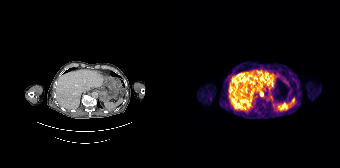
{"modality":"PSMA PET/CT","view":"axial","tracer":"68Ga","image_size":[340,168],"boxes_on":"pet_panel","coord_format":"x0,y0,x1,y1","lesion_bboxes":[],"small_foci_centers":[[261,93]]}